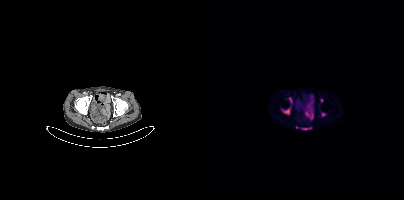
{"image_size":[404,200],"boxes_on":"pet_panel","coord_format":"x0,y0,x1,y1","lesion_bboxes":[[282,109,289,114],[301,127,311,129],[289,98,291,102]],"small_foci_centers":[[323,114],[321,100],[296,127]],"modality":"PSMA PET/CT","view":"axial","tracer":"18F-PSMA"}